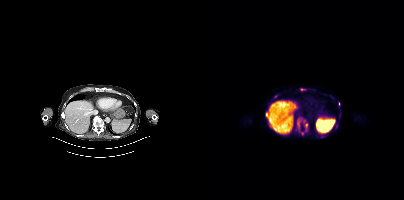
Findings: Coordinates are pixels of the whole 404×200 image, on the PET (right) panel. PSMA-avid tumor lesion bounding boxes (x0,y0,x1,y1): [295,117,308,135], [300,88,306,91], [320,135,325,137], [274,94,277,98], [266,114,268,119]. Small PSMA-avid foci (2 to 4 PET voxels across) near (center x, center y): (336, 125), (339, 103), (332, 97).
- Paired axial CT (left) and PSMA PET (right), 18F-PSMA tracer
- slice position z = -1068 mm